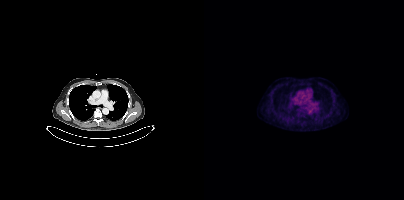
Negative for PSMA-avid disease on this slice.